Technique: Paired axial CT (left) and PSMA PET (right), 18F-PSMA tracer. slice 23 of 438.
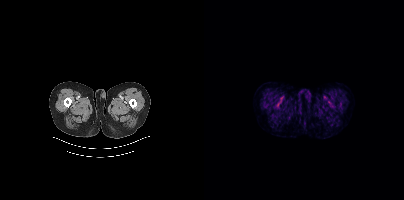
Findings: This slice has no annotated PSMA-avid lesion.